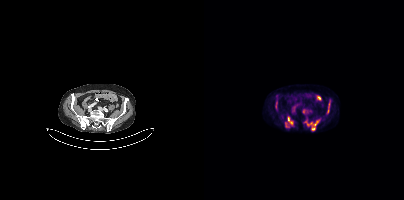
Coordinates are pixels of the whole 404×200 image, on the PET (right) panel. (showing 5 of 8 foci) PSMA-avid tumor lesion bounding boxes (x0, y0)-(x1, y1): (288, 117)-(292, 124) / (327, 103)-(329, 113) / (314, 121)-(318, 125). Small PSMA-avid foci (2 to 4 PET voxels across) near (center x, center y): (313, 128) / (285, 124).